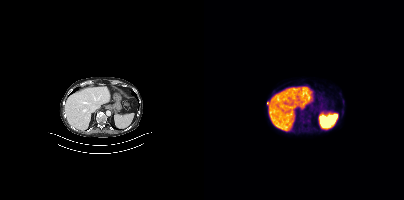
{"modality":"PSMA PET/CT","view":"axial","tracer":"18F-PSMA","image_size":[404,200],"boxes_on":"pet_panel","coord_format":"x0,y0,x1,y1","lesion_bboxes":[[301,114,307,121]],"small_foci_centers":[[267,103]]}